Left: CT. Right: PSMA PET, same axial level, 18F-PSMA tracer. Slice 67 of 263. PET matrix 256×256, 2.7 mm in-plane voxel size.
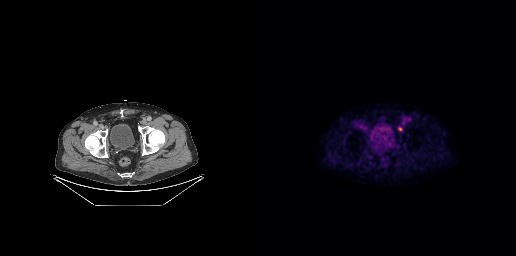
Coordinates are pixels of the whole 516×256 image, on the PET (right) panel. Small PSMA-avid focus (2 to 4 PET voxels across) near (center x, center y): (400, 129).